Paired axial CT (left) and PSMA PET (right), [18F]PSMA-1007 tracer.
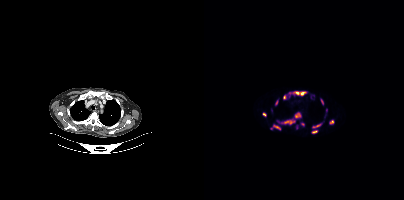
Coordinates are pixels of the whole 404×200 image, on the PET (right) panel. (showing 14 of 16 foci) PSMA-avid tumor lesion bounding boxes (x0,y0,x1,y1): [281,119,295,124]; [293,91,306,95]; [295,112,301,118]; [270,124,280,129]; [312,123,322,128]; [329,120,334,124]; [312,130,317,133]; [283,95,286,99]; [321,99,323,104]; [275,100,277,104]. Small PSMA-avid foci (2 to 4 PET voxels across) near (center x, center y): (264, 114); (302, 124); (289, 93); (326, 109).